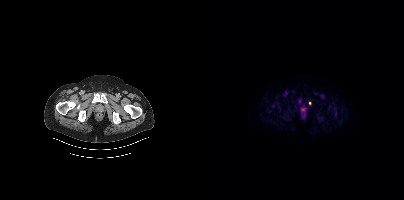
Coordinates are pixels of the whole 404×200 image, on the PET (right) panel. (showing 6 of 7 foci) PSMA-avid tumor lesion bounding boxes (x0,y0,x1,y1): [300,107,306,112]; [333,112,337,116]; [318,115,322,119]; [271,104,275,107]; [297,100,301,103]. Small PSMA-avid focus (2 to 4 PET voxels across) near (center x, center y): (309, 103). Two-panel axial: CT | PSMA PET, 18F tracer. Acquired on Siemens Biograph mCT Flow 20.